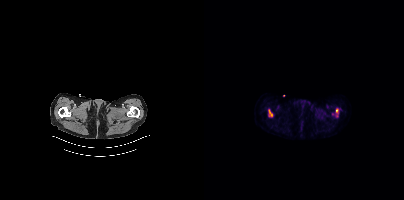
Coordinates are pixels of the whole 404×200 image, on the PET (right) panel. (showing 2 of 3 foci) PSMA-avid tumor lesion bounding boxes (x1, y1, x2, y2): x1=268 y1=109 x2=272 y2=116 | x1=336 y1=108 x2=338 y2=113.